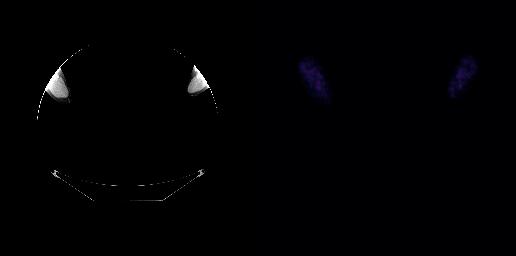
Paired axial CT (left) and PSMA PET (right), 18F-PSMA tracer. Slice position z = -14 mm. Any black rectangle over the head is a privacy mask, not anatomy. This slice has no annotated PSMA-avid lesion.